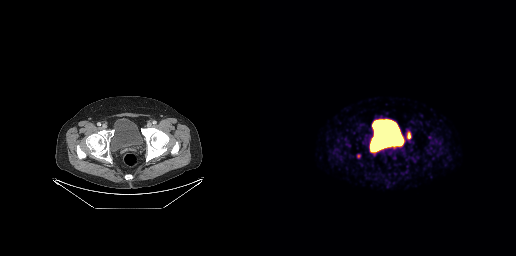
Coordinates are pixels of the whole 516×256 image, on the PET (right) panel. Small PSMA-avid focus (2 to 4 PET voxels across) near (center x, center y): (408, 136).